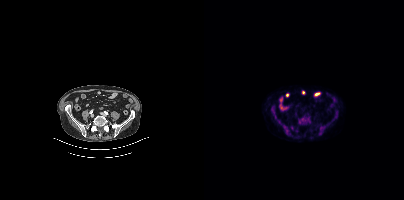
{"image_size":[404,200],"boxes_on":"pet_panel","coord_format":"x0,y0,x1,y1","lesion_bboxes":[[300,116,309,124],[277,120,284,129]],"modality":"PSMA PET/CT","view":"axial","tracer":"18F-PSMA"}